modality: PSMA PET/CT | tracer: 18F-PSMA | view: axial
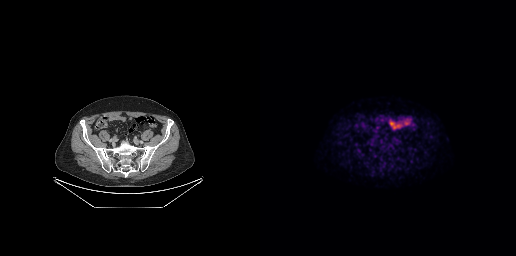
This slice has no annotated PSMA-avid lesion.